Technique: Left: CT. Right: PSMA PET, same axial level, [18F]PSMA-1007 tracer. slice 252 of 354.
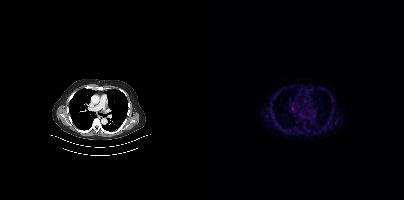
Findings: No tumor lesions annotated on this slice.